Two-panel axial: CT | PSMA PET, 18F-PSMA tracer.
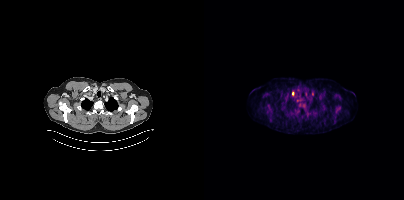
Coordinates are pixels of the whole 404×200 image, on the PET (right) panel. Small PSMA-avid foci (2 to 4 PET voxels across) near (center x, center y): (292, 93) | (312, 93).